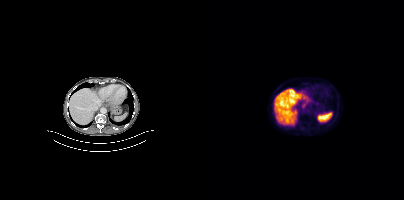
Coordinates are pixels of the whole 404×200 image, on the PET (right) panel. PSMA-avid tumor lesion bounding box (x0, y0)-(x1, y1): (291, 120)-(296, 125).